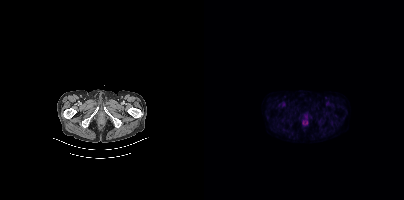
Left: CT. Right: PSMA PET, same axial level, 18F tracer. No tumor lesions annotated on this slice.